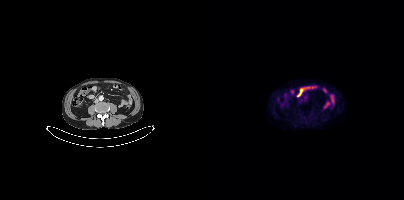
Negative for PSMA-avid disease on this slice.
modality: PSMA PET/CT | tracer: 18F | view: axial | PET matrix: 200×200